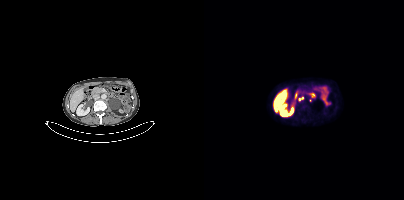
Coordinates are pixels of the whole 404×200 image, on the PET (right) panel. Small PSMA-avid foci (2 to 4 PET voxels across) near (center x, center y): (302, 97) | (299, 99).